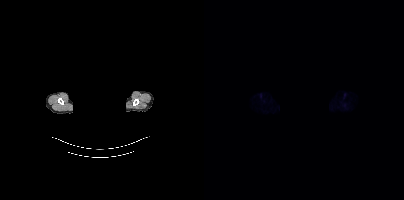
A rectangular block over the head has been blanked out for de-identification. Paired axial CT (left) and PSMA PET (right), [18F]PSMA-1007 tracer. Acquired on Siemens Biograph mCT Flow 20. Negative for PSMA-avid disease on this slice.